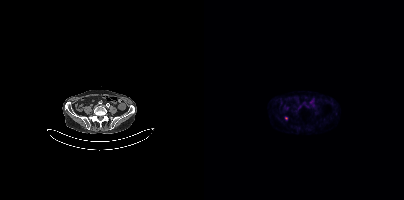
Coordinates are pixels of the whole 404×200 image, on the PET (right) panel. Small PSMA-avid focus (2 to 4 PET voxels across) near (center x, center y): (286, 118).